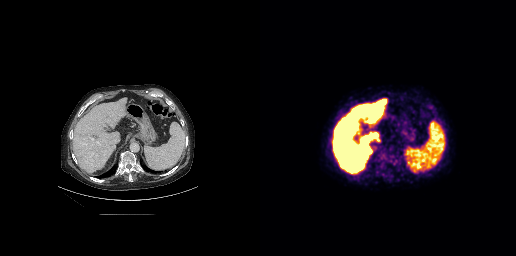
{"modality":"PSMA PET/CT","view":"axial","tracer":"[18F]PSMA-1007","image_size":[516,256],"boxes_on":"pet_panel","coord_format":"x0,y0,x1,y1","lesion_bboxes":[[377,150,395,167]]}